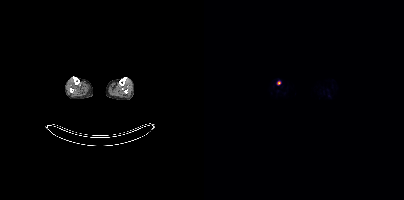
Findings: Coordinates are pixels of the whole 404×200 image, on the PET (right) panel. Small PSMA-avid focus (2 to 4 PET voxels across) near (center x, center y): (278, 82).
Technique: Left: CT. Right: PSMA PET, same axial level, 18F-PSMA tracer. slice position z = -1633 mm.